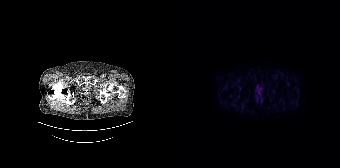
Findings: Negative for PSMA-avid disease on this slice.
Technique: Left: CT. Right: PSMA PET, same axial level, [18F]PSMA-1007 tracer. slice position z = -1262 mm.